Paired axial CT (left) and PSMA PET (right), [18F]PSMA-1007 tracer. Acquired on GE Discovery 690. PET matrix 256×256, 2.7 mm in-plane voxel size.
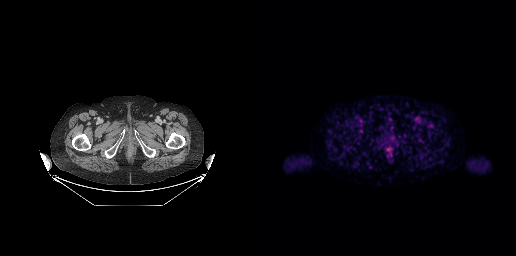
No PSMA-avid tumor lesions on this slice.